Technique: Paired axial CT (left) and PSMA PET (right), [68Ga]Ga-PSMA-11 tracer. slice 34 of 165.
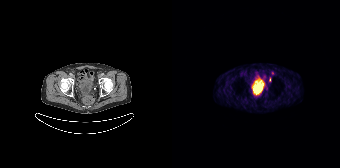
Findings: Coordinates are pixels of the whole 340×168 image, on the PET (right) panel. Small PSMA-avid focus (2 to 4 PET voxels across) near (center x, center y): (269, 79).